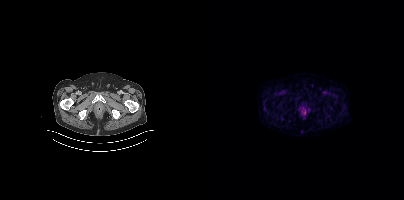
This slice has no annotated PSMA-avid lesion.